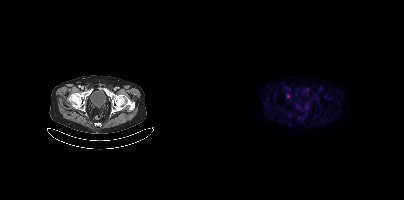
Coordinates are pixels of the whole 404×200 image, on the PET (right) panel. Small PSMA-avid focus (2 to 4 PET voxels across) near (center x, center y): (288, 96).